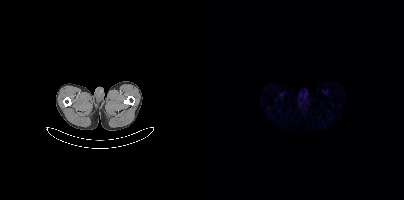
Left: CT. Right: PSMA PET, same axial level, [68Ga]Ga-PSMA-11 tracer. Acquired on Siemens Biograph mCT Flow 20. PET matrix 200×200, 4.1 mm in-plane voxel size. No PSMA-avid tumor lesions on this slice.